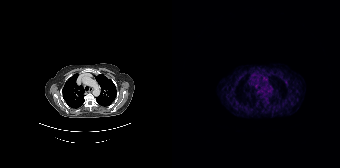
No tumor lesions annotated on this slice.